Paired axial CT (left) and PSMA PET (right), 18F-PSMA tracer. Acquired on Siemens Biograph mCT Flow 20.
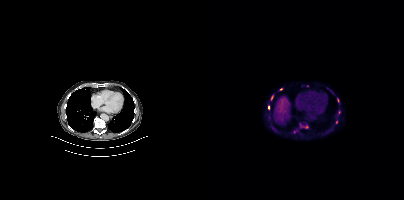
Coordinates are pixels of the whole 404×200 image, on the PET (right) panel. (showing 3 of 6 foci) Small PSMA-avid foci (2 to 4 PET voxels across) near (center x, center y): (268, 107); (271, 97); (339, 112).